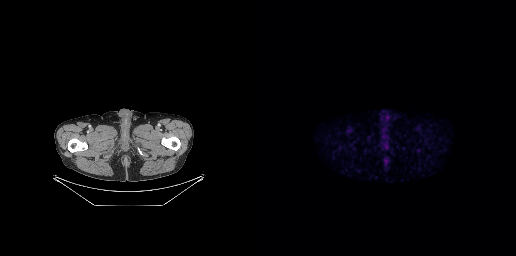
Left: CT. Right: PSMA PET, same axial level, [18F]PSMA-1007 tracer. Negative for PSMA-avid disease on this slice.